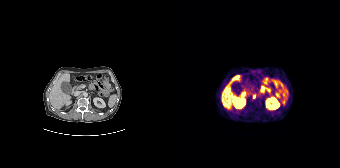
- Two-panel axial: CT | PSMA PET, 68Ga-PSMA tracer
- acquired on Siemens Biograph 64-4R TruePoint
- slice position z = -608 mm
- PET matrix 168×168, 4.1 mm in-plane voxel size
Findings: Coordinates are pixels of the whole 340×168 image, on the PET (right) panel. Small PSMA-avid focus (2 to 4 PET voxels across) near (center x, center y): (253, 96).